Two-panel axial: CT | PSMA PET, 18F tracer.
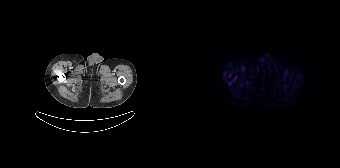
No PSMA-avid tumor lesions on this slice.